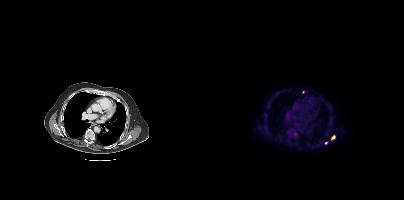
Coordinates are pixels of the whole 404×200 image, on the PET (right) panel. (showing 2 of 3 foci) Small PSMA-avid foci (2 to 4 PET voxels across) near (center x, center y): (333, 137); (325, 142).
modality: PSMA PET/CT | tracer: 18F | view: axial